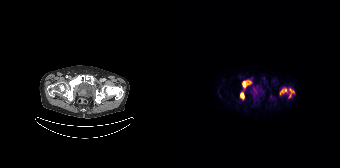
Findings: Coordinates are pixels of the whole 340×168 image, on the PET (right) panel. PSMA-avid tumor lesion bounding boxes (x0,y0,x1,y1): [242,80,251,88], [240,92,244,99], [280,88,286,94], [289,88,294,97]. Small PSMA-avid focus (2 to 4 PET voxels across) near (center x, center y): (270, 96).
Technique: Left: CT. Right: PSMA PET, same axial level, 18F-PSMA tracer. acquired on Siemens Biograph 64-4R TruePoint. slice 31 of 165. PET matrix 168×168, 4.1 mm in-plane voxel size.